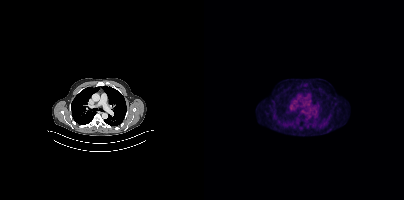
- Two-panel axial: CT | PSMA PET, 18F tracer
Findings: No PSMA-avid tumor lesions on this slice.